modality: PSMA PET/CT | tracer: 68Ga-PSMA | view: axial
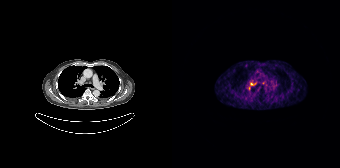
Coordinates are pixels of the whole 340×168 image, on the PET (right) panel. PSMA-avid tumor lesion bounding box (x0, y0)-(x1, y1): (248, 82)-(255, 90).